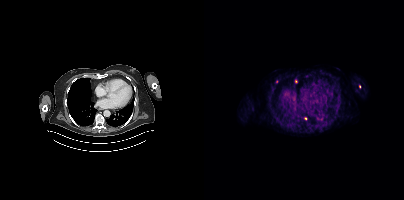
Coordinates are pixels of the whole 404×200 image, on the PET (right) panel. (showing 2 of 4 foci) Small PSMA-avid foci (2 to 4 PET voxels across) near (center x, center y): (296, 81) | (305, 118).